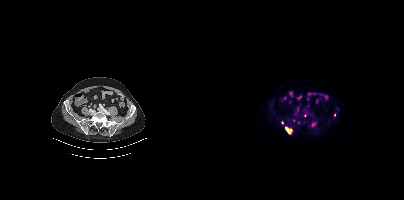
- Two-panel axial: CT | PSMA PET, 18F-PSMA tracer
- slice 129 of 401
Findings: Coordinates are pixels of the whole 404×200 image, on the PET (right) panel. (showing 4 of 5 foci) PSMA-avid tumor lesion bounding box (x0, y0)-(x1, y1): (285, 127)-(291, 133). Small PSMA-avid foci (2 to 4 PET voxels across) near (center x, center y): (313, 124) | (304, 115) | (334, 114).